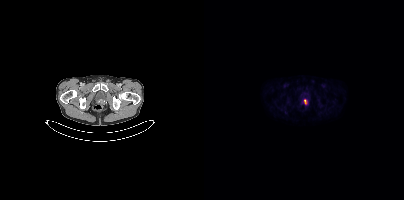
Coordinates are pixels of the whole 404×200 image, on the PET (right) panel. PSMA-avid tumor lesion bounding box (x0,y0,x1,y1): [304,99,307,104].